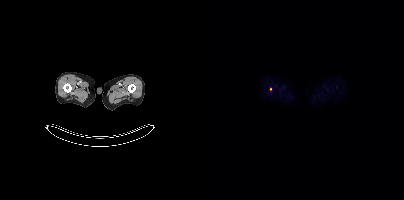
modality: PSMA PET/CT | tracer: 18F | view: axial
Coordinates are pixels of the whole 404×200 image, on the PET (right) panel. Small PSMA-avid focus (2 to 4 PET voxels across) near (center x, center y): (270, 88).